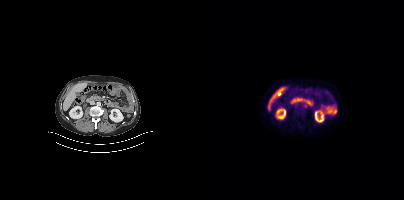
Negative for PSMA-avid disease on this slice. Left: CT. Right: PSMA PET, same axial level, 18F-PSMA tracer. Slice position z = -749 mm. PET matrix 200×200, 4.1 mm in-plane voxel size.